Any black rectangle over the head is a privacy mask, not anatomy. Paired axial CT (left) and PSMA PET (right), 18F-PSMA tracer. Slice position z = 152 mm. PET matrix 200×200, 4.1 mm in-plane voxel size.
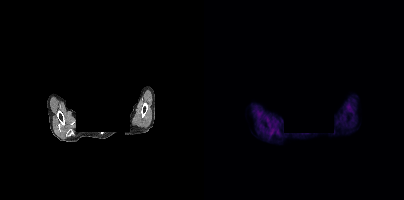
No tumor lesions annotated on this slice.